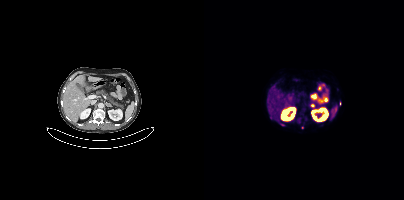
{"image_size":[404,200],"boxes_on":"pet_panel","coord_format":"x0,y0,x1,y1","partial":true,"lesion_bboxes":[],"small_foci_centers":[[271,117],[282,124],[302,127]],"modality":"PSMA PET/CT","view":"axial","tracer":"[68Ga]Ga-PSMA-11"}